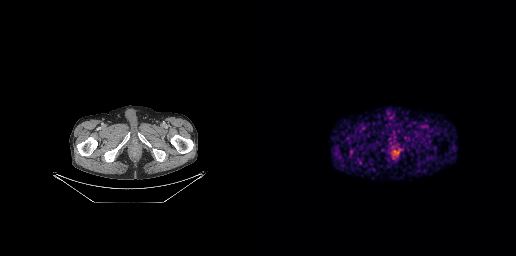
Findings: This slice has no annotated PSMA-avid lesion.
Technique: Left: CT. Right: PSMA PET, same axial level, 68Ga-PSMA tracer. slice position z = -936 mm.